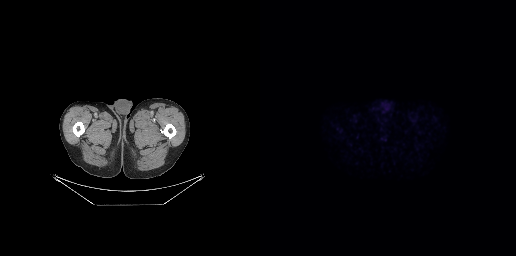
Technique: Two-panel axial: CT | PSMA PET, [18F]PSMA-1007 tracer. PET matrix 256×256, 2.7 mm in-plane voxel size.
Findings: No tumor lesions annotated on this slice.